Left: CT. Right: PSMA PET, same axial level, [18F]PSMA-1007 tracer. Acquired on Siemens Biograph mCT Flow 20. PET matrix 200×200, 4.1 mm in-plane voxel size.
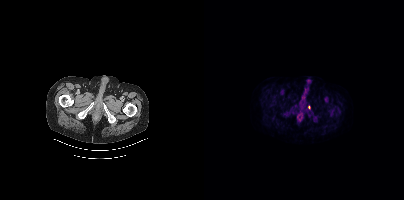
Coordinates are pixels of the whole 404×200 image, on the PET (right) panel. PSMA-avid tumor lesion bounding boxes:
| # | x0 | y0 | x1 | y1 |
|---|---|---|---|---|
| 1 | 308 | 105 | 310 | 109 |